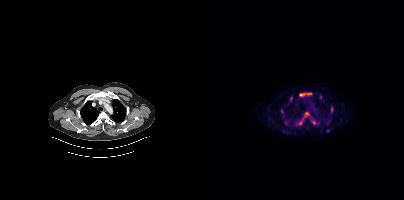
{"image_size":[404,200],"boxes_on":"pet_panel","coord_format":"x0,y0,x1,y1","lesion_bboxes":[[299,93,312,96],[298,119,303,125],[311,119,316,124],[290,96,292,100],[331,107,333,112]],"small_foci_centers":[[307,113],[320,97],[281,111],[327,130]],"modality":"PSMA PET/CT","view":"axial","tracer":"[18F]PSMA-1007"}